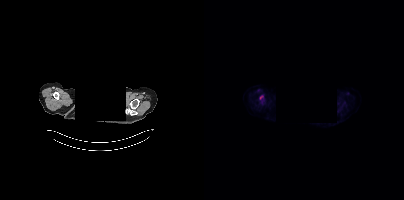
Coordinates are pixels of the whole 404×200 image, on the PET (right) panel. Small PSMA-avid focus (2 to 4 PET voxels across) near (center x, center y): (261, 97). Paired axial CT (left) and PSMA PET (right), 18F tracer. PET matrix 200×200, 4.1 mm in-plane voxel size. Privacy masking over the head, with the pixels inside a rectangle set to black.